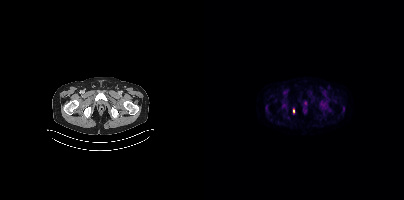
Left: CT. Right: PSMA PET, same axial level, 68Ga tracer. Acquired on Siemens Biograph mCT Flow 20. Slice position z = -1748 mm. PET matrix 200×200, 4.1 mm in-plane voxel size. Coordinates are pixels of the whole 404×200 image, on the PET (right) panel. Small PSMA-avid focus (2 to 4 PET voxels across) near (center x, center y): (293, 110).